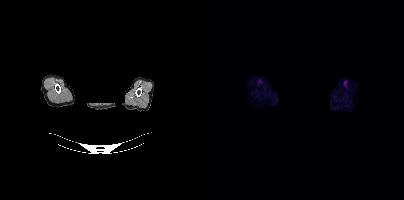
deidentification: facial region redacted | modality: PSMA PET/CT | tracer: [18F]PSMA-1007 | view: axial
No PSMA-avid tumor lesions on this slice.